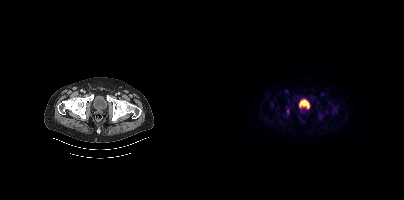
Paired axial CT (left) and PSMA PET (right), 18F-PSMA tracer. PET matrix 200×200, 4.1 mm in-plane voxel size. Coordinates are pixels of the whole 404×200 image, on the PET (right) panel. (showing 11 of 12 foci) PSMA-avid tumor lesion bounding boxes (x1, y1, x2, y2): x1=287 y1=100 x2=292 y2=106; x1=300 y1=109 x2=306 y2=113; x1=318 y1=114 x2=322 y2=119; x1=270 y1=102 x2=274 y2=107; x1=306 y1=95 x2=311 y2=100; x1=328 y1=102 x2=331 y2=106; x1=286 y1=107 x2=289 y2=111; x1=284 y1=113 x2=288 y2=116. Small PSMA-avid foci (2 to 4 PET voxels across) near (center x, center y): (318, 102); (298, 98); (278, 109).